Technique: Paired axial CT (left) and PSMA PET (right), [18F]PSMA-1007 tracer. slice 313 of 448. PET matrix 200×200, 4.1 mm in-plane voxel size.
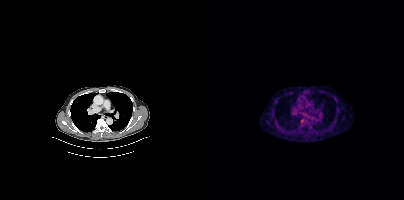
Findings: Coordinates are pixels of the whole 404×200 image, on the PET (right) panel. PSMA-avid tumor lesion bounding box (x0, y0)-(x1, y1): (300, 118)-(305, 123).